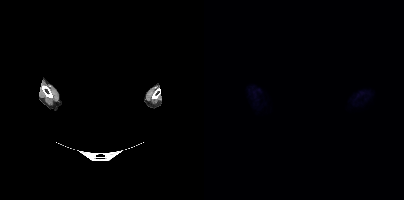
{"image_size":[404,200],"boxes_on":"pet_panel","coord_format":"x0,y0,x1,y1","psma_avid_lesions":false,"deidentification":"rectangular block over head set to black","modality":"PSMA PET/CT","view":"axial","tracer":"[18F]PSMA-1007"}